Two-panel axial: CT | PSMA PET, 68Ga tracer. Acquired on GE Discovery 690. Slice position z = -529 mm. PET matrix 256×256, 2.7 mm in-plane voxel size.
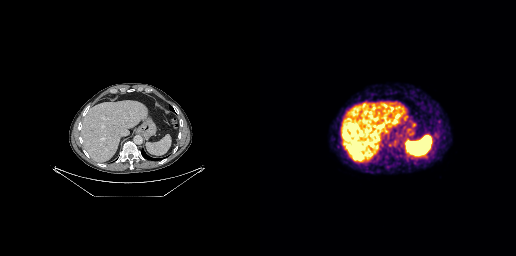
Coordinates are pixels of the whole 516×256 image, on the PET (right) panel. Small PSMA-avid focus (2 to 4 PET voxels across) near (center x, center y): (435, 134).